Left: CT. Right: PSMA PET, same axial level, 18F-PSMA tracer.
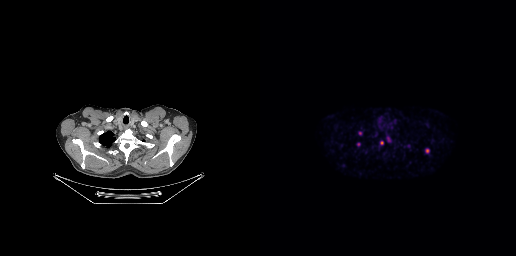
Coordinates are pixels of the whole 516×256 image, on the PET (right) panel. (showing 4 of 5 foci) PSMA-avid tumor lesion bounding boxes (x0,y0,x1,y1): [425,149,429,152]; [358,131,361,135]. Small PSMA-avid foci (2 to 4 PET voxels across) near (center x, center y): (381, 142); (358, 144).